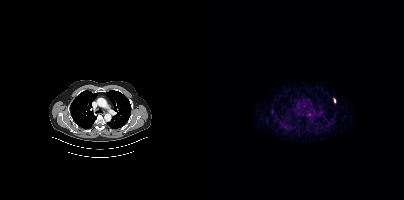
modality: PSMA PET/CT | tracer: 68Ga-PSMA | view: axial
Coordinates are pixels of the whole 404×200 image, on the PET (right) panel. PSMA-avid tumor lesion bounding box (x0,y0,x1,y1): [334,98,335,102].